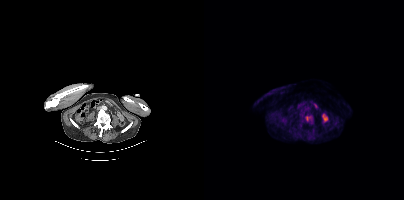
Coordinates are pixels of the whole 404×200 image, on the PET (right) panel. PSMA-avid tumor lesion bounding box (x1, y1, x2, y2): x1=305 y1=116 x2=311 y2=121.